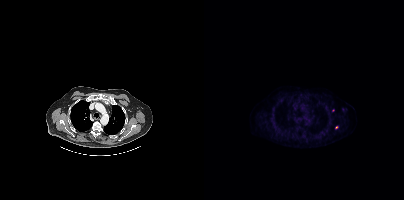
Coordinates are pixels of the whole 404×200 image, on the PET (right) panel. Small PSMA-avid foci (2 to 4 PET voxels across) near (center x, center y): (333, 110) | (336, 127). Paired axial CT (left) and PSMA PET (right), [18F]PSMA-1007 tracer. Acquired on Siemens Biograph mCT Flow 20. Slice 347 of 435. PET matrix 200×200, 4.1 mm in-plane voxel size.